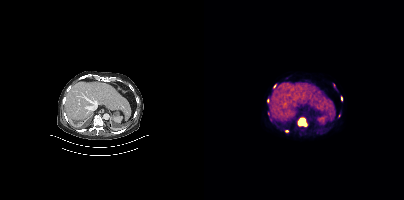
{"image_size":[404,200],"boxes_on":"pet_panel","coord_format":"x0,y0,x1,y1","partial":true,"lesion_bboxes":[[297,117,307,127],[341,96,342,100]],"small_foci_centers":[[286,131],[267,100],[274,86]],"modality":"PSMA PET/CT","view":"axial","tracer":"[18F]PSMA-1007"}